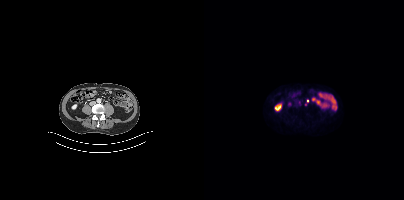
{"modality":"PSMA PET/CT","view":"axial","tracer":"[18F]PSMA-1007","image_size":[404,200],"boxes_on":"pet_panel","coord_format":"x0,y0,x1,y1","lesion_bboxes":[[305,100,308,105]]}